Two-panel axial: CT | PSMA PET, 18F-PSMA tracer. Slice position z = -405 mm.
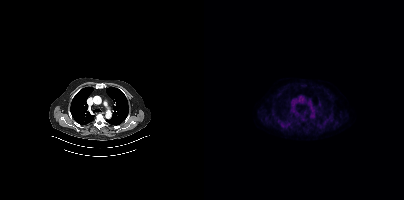
Coordinates are pixels of the whole 404×200 image, on the PET (right) panel. Small PSMA-avid focus (2 to 4 PET voxels across) near (center x, center y): (285, 126).